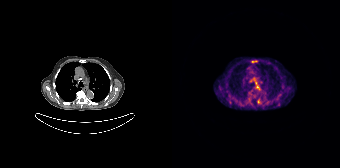
{"image_size":[340,168],"boxes_on":"pet_panel","coord_format":"x0,y0,x1,y1","partial":true,"lesion_bboxes":[[249,77,259,89],[251,60,257,63],[257,98,261,103],[246,98,250,103]],"small_foci_centers":[[277,97],[250,93]],"modality":"PSMA PET/CT","view":"axial","tracer":"[68Ga]Ga-PSMA-11"}